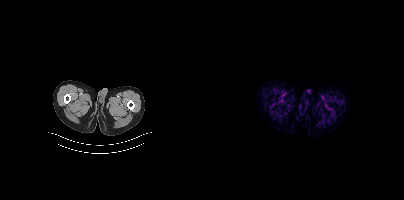
Left: CT. Right: PSMA PET, same axial level, 18F tracer. Slice position z = -961 mm. PET matrix 200×200, 4.1 mm in-plane voxel size. This slice has no annotated PSMA-avid lesion.